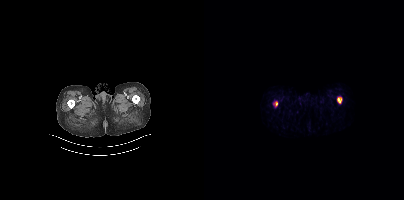
Negative for PSMA-avid disease on this slice.
modality: PSMA PET/CT | tracer: 68Ga-PSMA | view: axial | PET matrix: 200×200